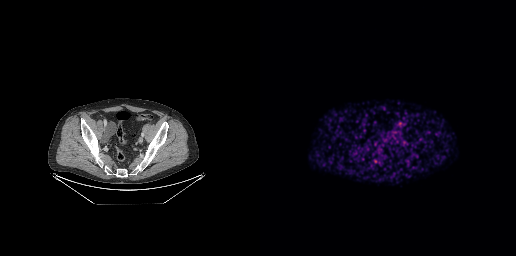
{"modality":"PSMA PET/CT","view":"axial","tracer":"68Ga-PSMA","image_size":[516,256],"boxes_on":"pet_panel","coord_format":"x0,y0,x1,y1","lesion_bboxes":[],"small_foci_centers":[[375,161]]}